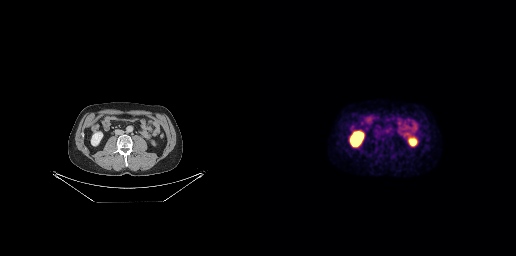
{"image_size":[516,256],"boxes_on":"pet_panel","coord_format":"x0,y0,x1,y1","partial":true,"lesion_bboxes":[[385,129,389,133]],"modality":"PSMA PET/CT","view":"axial","tracer":"18F"}